Technique: Left: CT. Right: PSMA PET, same axial level, [18F]PSMA-1007 tracer. slice position z = -646 mm.
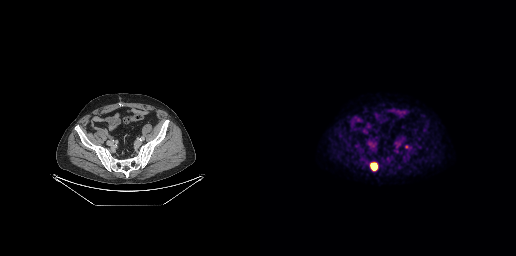
Findings: Coordinates are pixels of the whole 516×256 image, on the PET (right) panel. PSMA-avid tumor lesion bounding boxes (x0,y0,x1,y1): [371,163,377,170], [405,145,411,148].